Paired axial CT (left) and PSMA PET (right), 68Ga tracer. PET matrix 168×168, 4.1 mm in-plane voxel size.
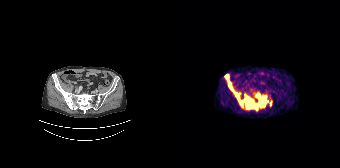
Coordinates are pixels of the whole 340×168 image, on the PET (right) panel. PSMA-avid tumor lesion bounding boxes (partial; 1 more focus not listed):
| # | x0 | y0 | x1 | y1 |
|---|---|---|---|---|
| 1 | 245 | 96 | 266 | 109 |
| 2 | 228 | 82 | 232 | 90 |
| 3 | 235 | 93 | 241 | 103 |
Small PSMA-avid focus (2 to 4 PET voxels across) near (center x, center y): (226, 76).